- Paired axial CT (left) and PSMA PET (right), 18F tracer
- acquired on Siemens Biograph mCT Flow 20
- slice 154 of 454
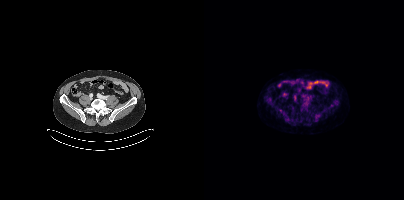
Findings: This slice has no annotated PSMA-avid lesion.